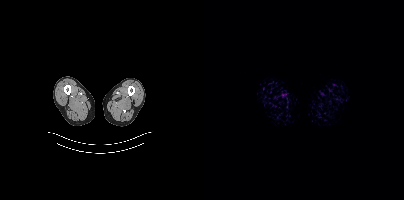
No tumor lesions annotated on this slice.